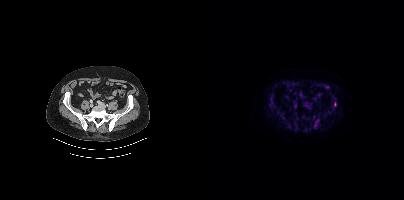
{"modality":"PSMA PET/CT","view":"axial","tracer":"[18F]PSMA-1007","image_size":[404,200],"boxes_on":"pet_panel","coord_format":"x0,y0,x1,y1","partial":true,"lesion_bboxes":[[313,119,319,128],[269,103,274,108],[326,110,331,114],[332,96,335,100],[314,113,318,117],[281,114,284,118]],"small_foci_centers":[[334,104]]}